- Two-panel axial: CT | PSMA PET, 18F tracer
- acquired on Siemens Biograph mCT Flow 20
- slice 208 of 409
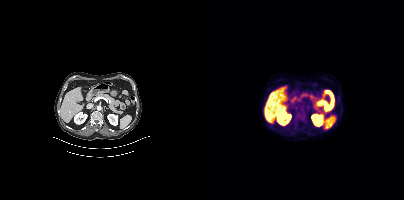
Findings: This slice has no annotated PSMA-avid lesion.